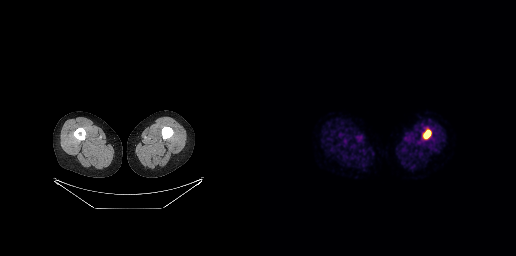
{"image_size":[516,256],"boxes_on":"pet_panel","coord_format":"x0,y0,x1,y1","lesion_bboxes":[[424,130,430,138]],"modality":"PSMA PET/CT","view":"axial","tracer":"18F"}